Technique: Left: CT. Right: PSMA PET, same axial level, [68Ga]Ga-PSMA-11 tracer. acquired on Siemens Biograph mCT Flow 20. PET matrix 200×200, 4.1 mm in-plane voxel size.
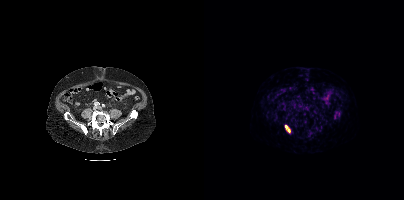
Findings: Coordinates are pixels of the whole 404×200 image, on the PET (right) panel. PSMA-avid tumor lesion bounding box (x0, y0)-(x1, y1): (285, 125)-(290, 132).